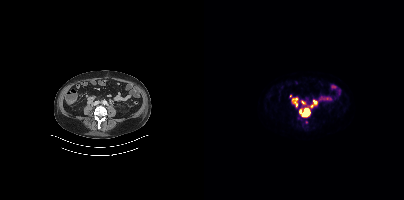
{"modality":"PSMA PET/CT","view":"axial","tracer":"[18F]PSMA-1007","image_size":[404,200],"boxes_on":"pet_panel","coord_format":"x0,y0,x1,y1","lesion_bboxes":[[300,108,310,116],[293,99,297,106],[310,101,316,107]],"small_foci_centers":[[302,102]]}